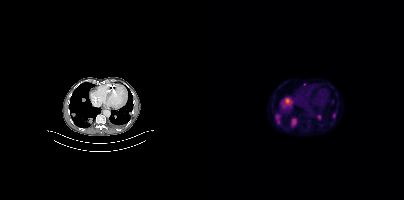
Coordinates are pixels of the whole 404×200 image, on the PET (right) panel. PSMA-avid tumor lesion bounding boxes (partial; 2 more foci not listed):
| # | x0 | y0 | x1 | y1 |
|---|---|---|---|---|
| 1 | 275 | 114 | 280 | 124 |
| 2 | 291 | 118 | 296 | 125 |
| 3 | 317 | 115 | 321 | 119 |
| 4 | 333 | 113 | 335 | 117 |
| 5 | 332 | 99 | 333 | 104 |
Small PSMA-avid foci (2 to 4 PET voxels across) near (center x, center y): (287, 99); (308, 126).
Left: CT. Right: PSMA PET, same axial level, 18F tracer. Acquired on Siemens Biograph mCT Flow 20. Slice 236 of 405.